modality: PSMA PET/CT | tracer: 68Ga | view: axial
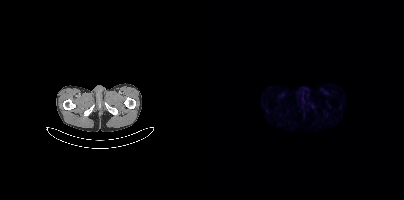
Negative for PSMA-avid disease on this slice.